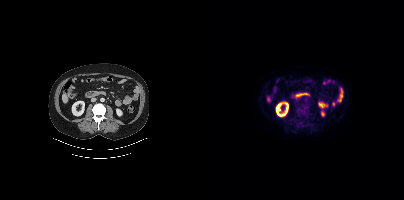
Coordinates are pixels of the whole 404×200 image, on the PET (right) panel. PSMA-avid tumor lesion bounding boxes (x0,y0,x1,y1): [296,104,307,117]; [299,122,303,126].
modality: PSMA PET/CT | tracer: 18F | view: axial | PET matrix: 200×200